modality: PSMA PET/CT | tracer: 18F-PSMA | view: axial
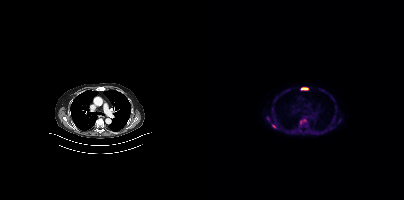
Coordinates are pixels of the whole 404×200 image, on the PET (right) panel. PSMA-avid tumor lesion bounding boxes (x1, y1, x2, y2): x1=300 y1=119 x2=306 y2=124 | x1=301 y1=87 x2=308 y2=89 | x1=273 y1=115 x2=275 y2=119. Small PSMA-avid foci (2 to 4 PET voxels across) near (center x, center y): (273, 126) | (267, 118).